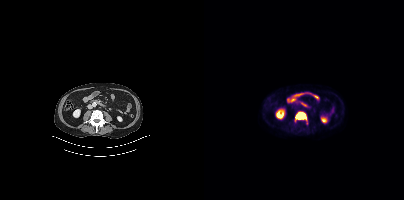
Paired axial CT (left) and PSMA PET (right), 18F tracer. Acquired on Siemens Biograph mCT Flow 20. Slice position z = -732 mm. PET matrix 200×200, 4.1 mm in-plane voxel size. Coordinates are pixels of the whole 404×200 image, on the PET (right) panel. PSMA-avid tumor lesion bounding box (x0,y0,x1,y1): [296,112,306,119].